Technique: Two-panel axial: CT | PSMA PET, 68Ga tracer. acquired on Siemens Biograph mCT Flow 20. slice position z = -992 mm. PET matrix 200×200, 4.1 mm in-plane voxel size.
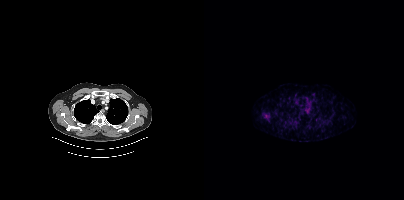
Findings: Coordinates are pixels of the whole 404×200 image, on the PET (right) panel. Small PSMA-avid focus (2 to 4 PET voxels across) near (center x, center y): (265, 115).